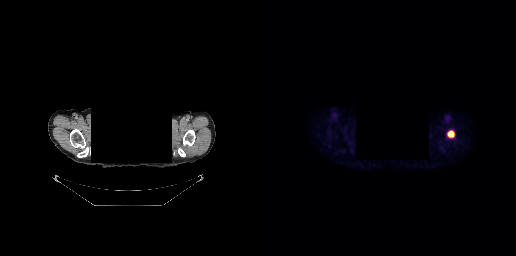
Paired axial CT (left) and PSMA PET (right), 18F tracer. An anonymization step blacked out a rectangle over the head in this scan.
Coordinates are pixels of the whole 516×256 image, on the PET (right) panel. PSMA-avid tumor lesion bounding boxes:
| # | x0 | y0 | x1 | y1 |
|---|---|---|---|---|
| 1 | 447 | 130 | 454 | 137 |